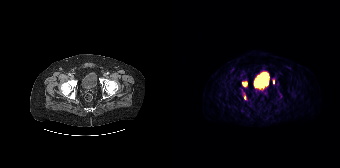
Coordinates are pixels of the whole 340×168 image, on the PET (right) panel. (showing 3 of 4 foci) PSMA-avid tumor lesion bounding boxes (x0,y0,x1,y1): [242,81,247,87]; [244,95,246,99]. Small PSMA-avid focus (2 to 4 PET voxels across) near (center x, center y): (273, 82).